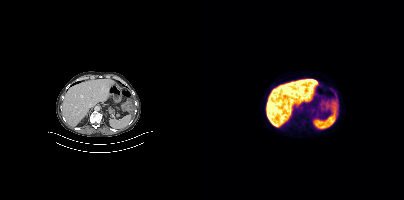
modality: PSMA PET/CT | tracer: [18F]PSMA-1007 | view: axial | PET matrix: 200×200
No tumor lesions annotated on this slice.